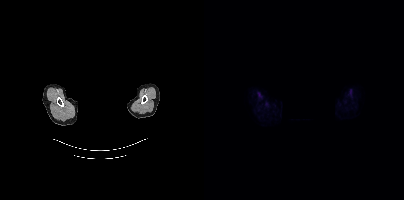
No tumor lesions annotated on this slice. Paired axial CT (left) and PSMA PET (right), [18F]PSMA-1007 tracer. Acquired on Siemens Biograph mCT Flow 20. An anonymization step blacked out a rectangle over the head in this scan.